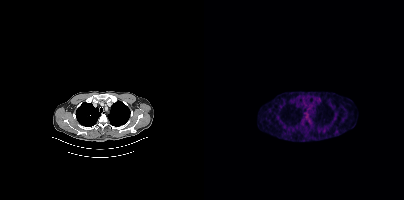
modality: PSMA PET/CT | tracer: 18F | view: axial | PET matrix: 200×200
No PSMA-avid tumor lesions on this slice.